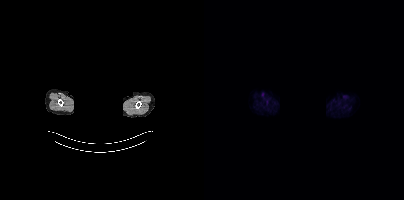
Negative for PSMA-avid disease on this slice. Paired axial CT (left) and PSMA PET (right), [18F]PSMA-1007 tracer. Acquired on Siemens Biograph mCT Flow 20. A rectangle over the head was blacked out to remove identifiable facial features.